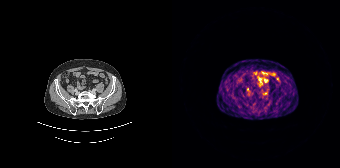
No tumor lesions annotated on this slice.